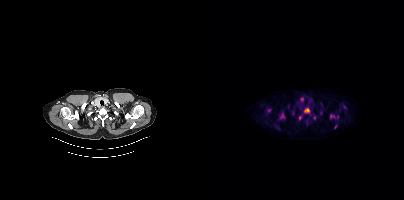
modality: PSMA PET/CT | tracer: 18F-PSMA | view: axial
Coordinates are pixels of the whole 404×200 image, on the PET (right) panel. (showing 10 of 12 foci) PSMA-avid tumor lesion bounding boxes (x0, y0)-(x1, y1): (279, 112)-(285, 118) | (304, 108)-(309, 113) | (306, 119)-(308, 125) | (330, 115)-(334, 117). Small PSMA-avid foci (2 to 4 PET voxels across) near (center x, center y): (269, 110) | (335, 126) | (299, 117) | (302, 99) | (292, 112) | (314, 117).